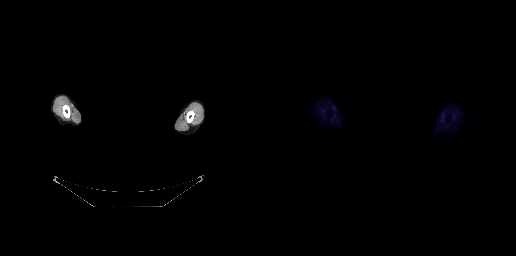
No PSMA-avid tumor lesions on this slice. An anonymization step blacked out a rectangle over the head in this scan. Two-panel axial: CT | PSMA PET, [18F]PSMA-1007 tracer. Acquired on GE Discovery 690. Slice 253 of 263.